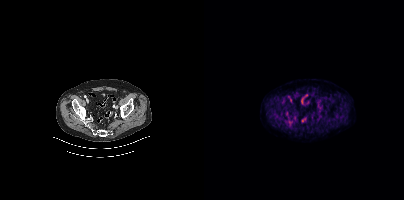
No tumor lesions annotated on this slice.